- Two-panel axial: CT | PSMA PET, 18F-PSMA tracer
- acquired on Siemens Biograph mCT Flow 20
- PET matrix 200×200, 4.1 mm in-plane voxel size
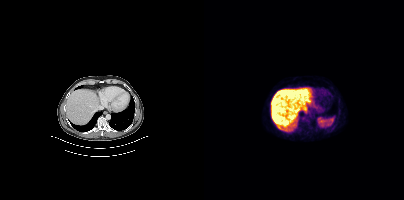
Findings: No PSMA-avid tumor lesions on this slice.